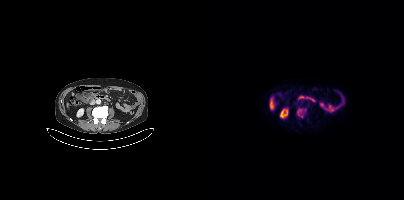
- Two-panel axial: CT | PSMA PET, 18F tracer
- slice 169 of 431
Findings: Coordinates are pixels of the whole 404×200 image, on the PET (right) panel. PSMA-avid tumor lesion bounding box (x0,y0,x1,y1): [297,108,306,118].